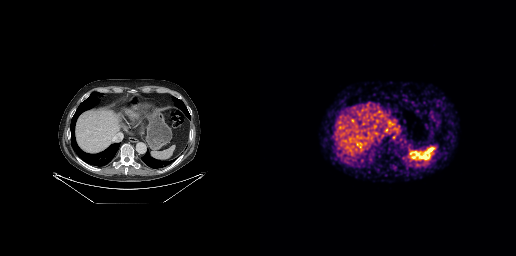
{"modality":"PSMA PET/CT","view":"axial","tracer":"68Ga-PSMA","image_size":[516,256],"boxes_on":"pet_panel","coord_format":"x0,y0,x1,y1","partial":true,"lesion_bboxes":[],"small_foci_centers":[[428,152]]}